Paired axial CT (left) and PSMA PET (right), 18F tracer. Slice position z = -870 mm.
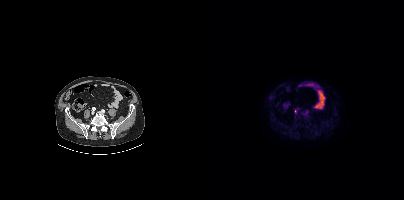
Coordinates are pixels of the whole 404×200 image, on the PET (right) panel. Small PSMA-avid focus (2 to 4 PET voxels across) near (center x, center y): (295, 111).